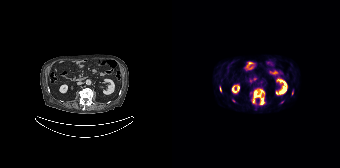
Coordinates are pixels of the whole 340×168 image, on the PET (right) panel. PSMA-avid tumor lesion bounding boxes (x0,y0,x1,y1): [252,89,264,104] [220,87,221,91]. Small PSMA-avid foci (2 to 4 PET voxels across) near (center x, center y): (233, 100) (292, 93) (282, 102).